Two-panel axial: CT | PSMA PET, 18F tracer. Acquired on Siemens Biograph mCT Flow 20.
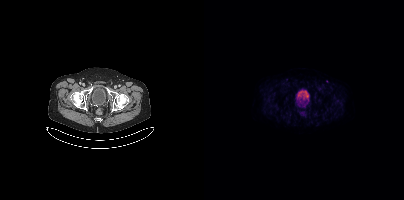
No tumor lesions annotated on this slice.